- a rectangular block over the head has been blanked out for de-identification
- Paired axial CT (left) and PSMA PET (right), [18F]PSMA-1007 tracer
- acquired on Siemens Biograph 64-4R TruePoint
- slice position z = -580 mm
- PET matrix 168×168, 4.1 mm in-plane voxel size
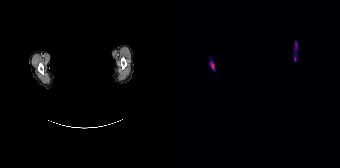
Findings: Coordinates are pixels of the whole 340×168 image, on the PET (right) panel. (showing 2 of 3 foci) PSMA-avid tumor lesion bounding boxes (x0,y0,x1,y1): [294,41,297,51], [210,62,214,69].